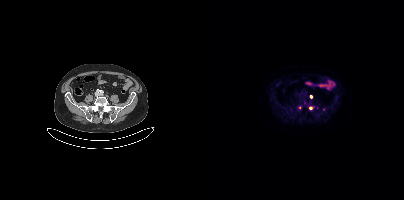
{"modality":"PSMA PET/CT","view":"axial","tracer":"[18F]PSMA-1007","image_size":[404,200],"boxes_on":"pet_panel","coord_format":"x0,y0,x1,y1","lesion_bboxes":[],"small_foci_centers":[[311,96],[310,107]]}